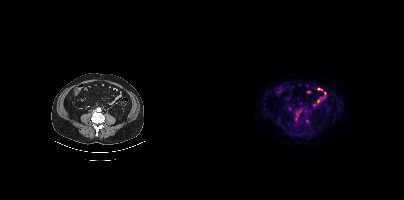
{"modality":"PSMA PET/CT","view":"axial","tracer":"18F","image_size":[404,200],"boxes_on":"pet_panel","coord_format":"x0,y0,x1,y1","lesion_bboxes":[],"small_foci_centers":[[296,119],[307,121]]}